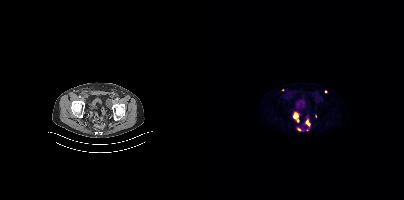
Coordinates are pixels of the whole 404×200 image, on the PET (right) panel. (showing 5 of 6 foci) PSMA-avid tumor lesion bounding boxes (x0,y0,x1,y1): [293,112,299,122], [305,119,310,126], [297,128,301,130]. Small PSMA-avid foci (2 to 4 PET voxels across) near (center x, center y): (282, 89), (325, 91).